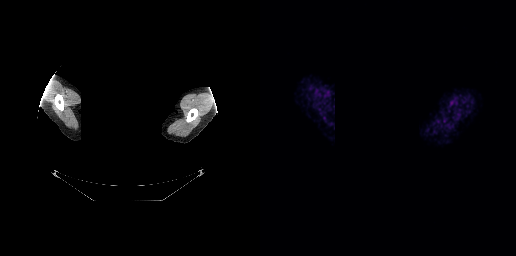
{"modality":"PSMA PET/CT","view":"axial","tracer":"68Ga-PSMA","image_size":[516,256],"boxes_on":"pet_panel","coord_format":"x0,y0,x1,y1","psma_avid_lesions":false,"redaction":"head region blanked (face removed)"}